- Left: CT. Right: PSMA PET, same axial level, 18F tracer
- PET matrix 200×200, 4.1 mm in-plane voxel size
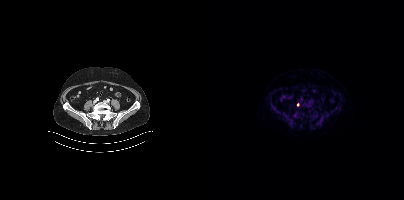
Findings: Coordinates are pixels of the whole 404×200 image, on the PET (right) panel. Small PSMA-avid focus (2 to 4 PET voxels across) near (center x, center y): (298, 104).